Two-panel axial: CT | PSMA PET, 18F-PSMA tracer. Acquired on Siemens Biograph mCT Flow 20. PET matrix 200×200, 4.1 mm in-plane voxel size.
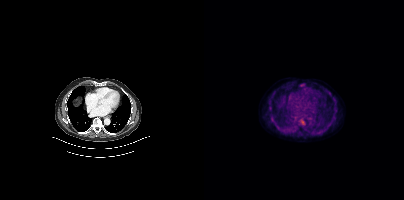
Coordinates are pixels of the whole 404×200 image, on the PET (right) panel. PSMA-avid tumor lesion bounding box (x1, y1, x2, y2): x1=300 y1=120 x2=304 y2=124.